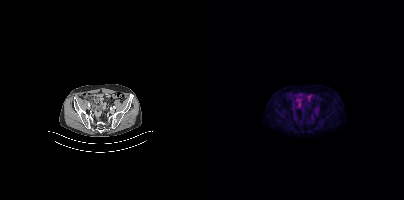
Findings: No PSMA-avid tumor lesions on this slice.
- Paired axial CT (left) and PSMA PET (right), 18F-PSMA tracer
- slice position z = -1388 mm
- PET matrix 200×200, 4.1 mm in-plane voxel size